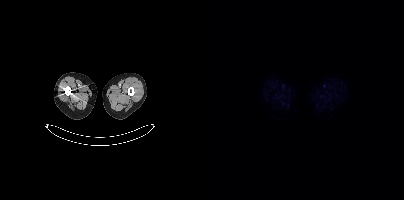
Findings: This slice has no annotated PSMA-avid lesion.
Technique: Left: CT. Right: PSMA PET, same axial level, [18F]PSMA-1007 tracer. acquired on Siemens Biograph mCT Flow 20.